Paired axial CT (left) and PSMA PET (right), 18F-PSMA tracer. Acquired on Siemens Biograph mCT Flow 20. Slice position z = -968 mm.
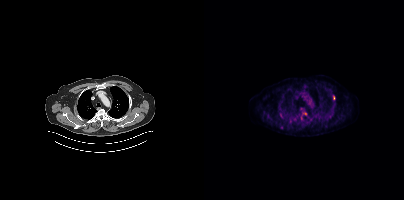
Coordinates are pixels of the whole 404×200 image, on the PET (right) panel. PSMA-avid tumor lesion bounding boxes (partial; 1 more focus not listed):
| # | x0 | y0 | x1 | y1 |
|---|---|---|---|---|
| 1 | 280 | 113 | 282 | 117 |
Small PSMA-avid foci (2 to 4 PET voxels across) near (center x, center y): (333, 97); (290, 121).